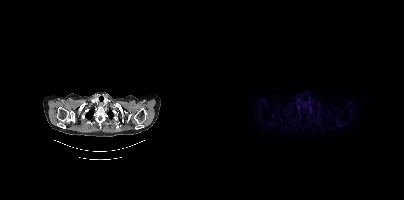
{"modality":"PSMA PET/CT","view":"axial","tracer":"18F-PSMA","image_size":[404,200],"boxes_on":"pet_panel","coord_format":"x0,y0,x1,y1","lesion_bboxes":[],"small_foci_centers":[[298,107]]}